Two-panel axial: CT | PSMA PET, [18F]PSMA-1007 tracer.
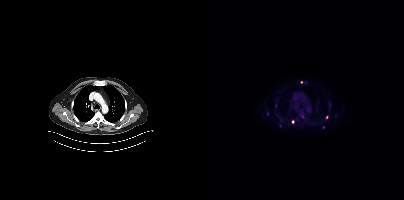
Coordinates are pixels of the whole 404×200 image, on the PET (right) panel. (showing 4 of 5 foci) Small PSMA-avid foci (2 to 4 PET voxels across) near (center x, center y): (301, 82) (292, 121) (323, 127) (326, 117).